Two-panel axial: CT | PSMA PET, 18F-PSMA tracer. Slice 121 of 299.
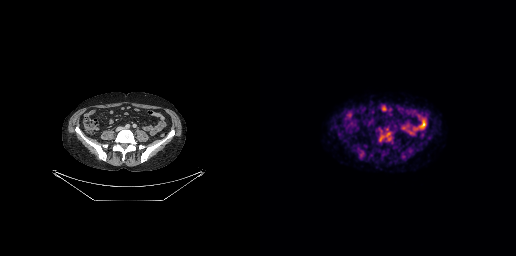
Coordinates are pixels of the whole 516×256 image, on the PET (right) panel. Small PSMA-avid focus (2 to 4 PET voxels across) near (center x, center y): (388, 133).